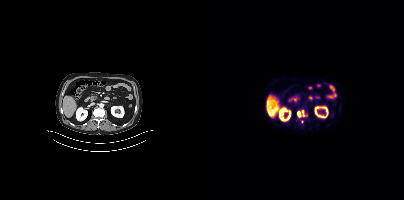
{"modality":"PSMA PET/CT","view":"axial","tracer":"18F-PSMA","image_size":[404,200],"boxes_on":"pet_panel","coord_format":"x0,y0,x1,y1","lesion_bboxes":[[297,110,307,117]],"small_foci_centers":[[302,121]]}